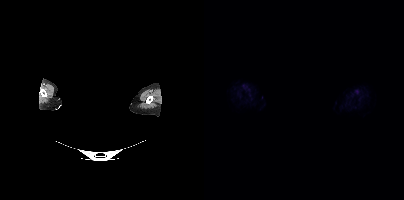
{"modality":"PSMA PET/CT","view":"axial","tracer":"18F-PSMA","image_size":[404,200],"boxes_on":"pet_panel","coord_format":"x0,y0,x1,y1","psma_avid_lesions":false,"deidentification":"head region blanked (face removed)"}